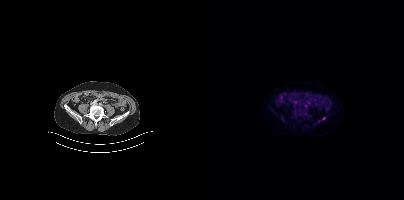
Coordinates are pixels of the whole 404×200 image, on the PET (right) panel. Small PSMA-avid focus (2 to 4 PET voxels across) near (center x, center y): (323, 118). Left: CT. Right: PSMA PET, same axial level, 18F-PSMA tracer. Acquired on Siemens Biograph mCT Flow 20. PET matrix 200×200, 4.1 mm in-plane voxel size.